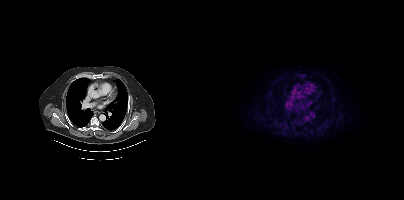
No tumor lesions annotated on this slice.
modality: PSMA PET/CT | tracer: [18F]PSMA-1007 | view: axial